The face region was removed for patient privacy by blanking a rectangle over the head.
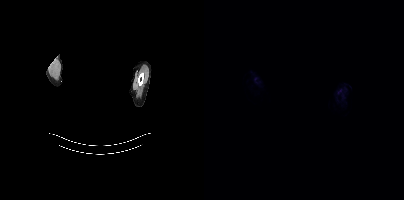
No tumor lesions annotated on this slice.